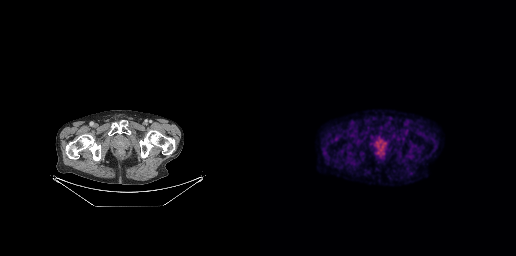
{"modality":"PSMA PET/CT","view":"axial","tracer":"18F","image_size":[516,256],"boxes_on":"pet_panel","coord_format":"x0,y0,x1,y1","psma_avid_lesions":false}